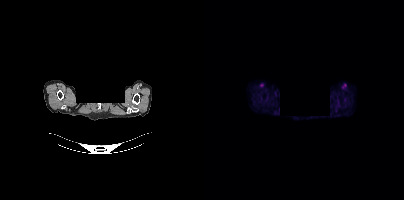
Technique: Two-panel axial: CT | PSMA PET, 18F tracer. slice 358 of 401.
Note: A rectangle over the head was blacked out to remove identifiable facial features.
Findings: No tumor lesions annotated on this slice.